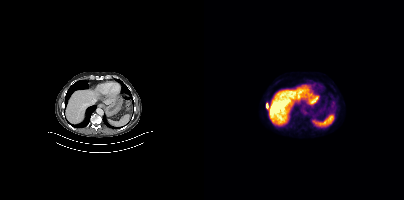
- Left: CT. Right: PSMA PET, same axial level, 18F-PSMA tracer
- PET matrix 200×200, 4.1 mm in-plane voxel size
Findings: Coordinates are pixels of the whole 404×200 image, on the PET (right) panel. PSMA-avid tumor lesion bounding box (x1, y1, x2, y2): x1=266 y1=103 x2=268 y2=108.